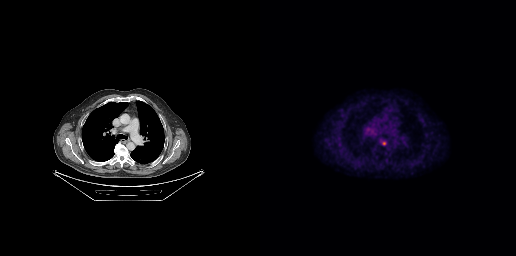
modality: PSMA PET/CT | tracer: 18F | view: axial
Coordinates are pixels of the whole 516×256 image, on the PET (right) panel. PSMA-avid tumor lesion bounding box (x0,y0,x1,y1): [382,141,386,145].